modality: PSMA PET/CT | tracer: 18F-PSMA | view: axial | PET matrix: 200×200
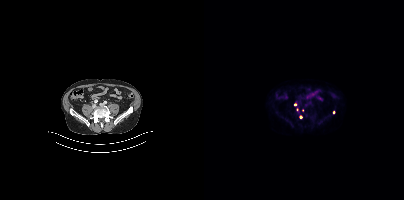
Coordinates are pixels of the whole 404×200 image, on the PET (right) panel. (showing 1 of 4 foci) Small PSMA-avid focus (2 to 4 PET voxels across) near (center x, center y): (300, 116).